modality: PSMA PET/CT | tracer: [18F]PSMA-1007 | view: axial
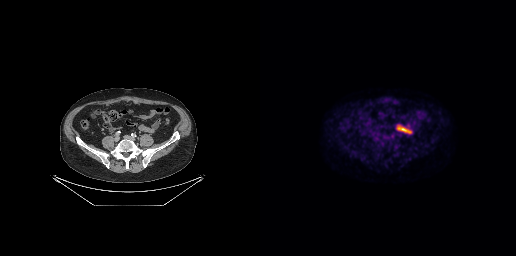
This slice has no annotated PSMA-avid lesion.